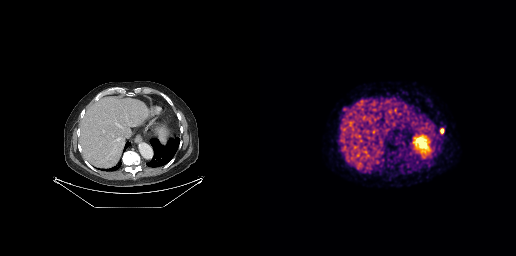
Coordinates are pixels of the whole 516×256 image, on the PET (right) panel. PSMA-avid tumor lesion bounding box (x0, y0)-(x1, y1): (440, 128)-(443, 133).